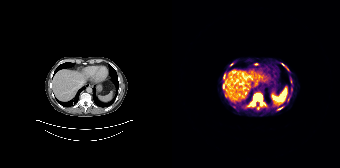
Findings: Coordinates are pixels of the whole 340×168 image, on the PET (right) panel. (showing 9 of 10 foci) PSMA-avid tumor lesion bounding boxes (x0, y0)-(x1, y1): (250, 93)-(262, 105); (225, 95)-(230, 99); (278, 107)-(282, 109). Small PSMA-avid foci (2 to 4 PET voxels across) near (center x, center y): (255, 64); (223, 76); (223, 87); (291, 89); (231, 64); (282, 64).
- Left: CT. Right: PSMA PET, same axial level, 68Ga-PSMA tracer
- acquired on Siemens Biograph 64-4R TruePoint
- slice 117 of 195